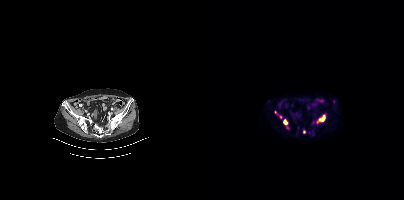
Coordinates are pixels of the whole 404×200 image, on the PET (right) panel. (showing 6 of 7 foci) PSMA-avid tumor lesion bounding boxes (x0, y0)-(x1, y1): (317, 115)-(325, 122) / (283, 119)-(288, 128). Small PSMA-avid foci (2 to 4 PET voxels across) near (center x, center y): (275, 112) / (304, 131) / (334, 101) / (280, 116).